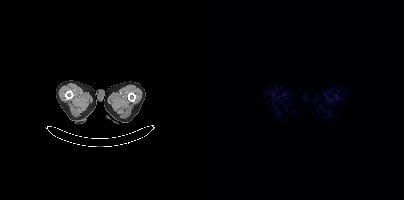
{"image_size":[404,200],"boxes_on":"pet_panel","coord_format":"x0,y0,x1,y1","psma_avid_lesions":false,"modality":"PSMA PET/CT","view":"axial","tracer":"18F"}